- the head region is masked for de-identification
- Paired axial CT (left) and PSMA PET (right), [18F]PSMA-1007 tracer
- acquired on Siemens Biograph mCT Flow 20
- slice position z = -190 mm
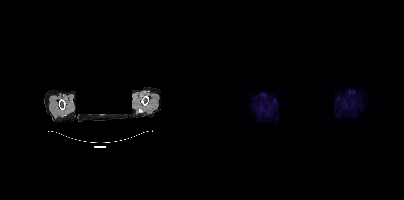
Findings: Negative for PSMA-avid disease on this slice.